Face de-identified by blanking a block of the head.
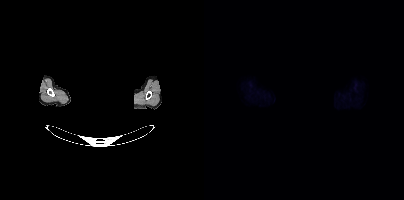
No PSMA-avid tumor lesions on this slice.